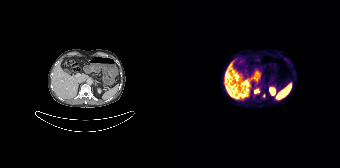
- Paired axial CT (left) and PSMA PET (right), 68Ga tracer
- acquired on Siemens Biograph 64-4R TruePoint
- slice position z = -1054 mm
Findings: Coordinates are pixels of the whole 340×168 image, on the PET (right) panel. (showing 1 of 2 foci) Small PSMA-avid focus (2 to 4 PET voxels across) near (center x, center y): (255, 91).